Left: CT. Right: PSMA PET, same axial level, [68Ga]Ga-PSMA-11 tracer. Slice position z = -779 mm. PET matrix 256×256, 2.7 mm in-plane voxel size.
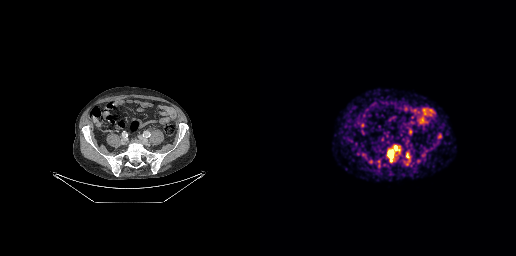
Coordinates are pixels of the whole 516×256 image, on the PET (right) panel. PSMA-avid tumor lesion bounding boxes (x0, y0)-(x1, y1): (388, 146)-(397, 157) | (438, 134)-(441, 138). Small PSMA-avid foci (2 to 4 PET voxels across) near (center x, center y): (407, 156) | (390, 160) | (418, 160).